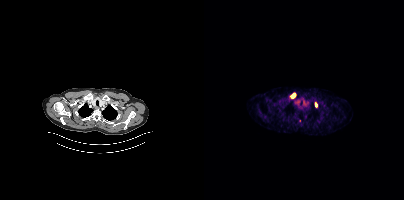
Paired axial CT (left) and PSMA PET (right), 68Ga-PSMA tracer. Slice position z = -938 mm.
Coordinates are pixels of the whole 404×200 image, on the PET (right) panel. PSMA-avid tumor lesion bounding boxes:
| # | x0 | y0 | x1 | y1 |
|---|---|---|---|---|
| 1 | 292 | 93 | 295 | 97 |
Small PSMA-avid focus (2 to 4 PET voxels across) near (center x, center y): (316, 104).